Two-panel axial: CT | PSMA PET, 18F tracer. Slice position z = -610 mm.
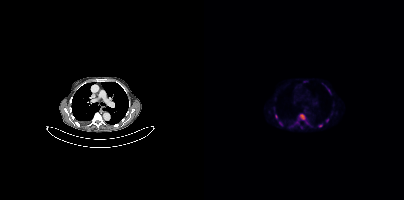
Coordinates are pixels of the whole 404×200 image, on the PET (right) panel. PSMA-avid tumor lesion bounding boxes:
| # | x0 | y0 | x1 | y1 |
|---|---|---|---|---|
| 1 | 299 | 114 | 305 | 119 |
| 2 | 318 | 124 | 322 | 127 |
Small PSMA-avid foci (2 to 4 PET voxels across) near (center x, center y): (276, 116); (327, 120); (328, 90); (280, 123).